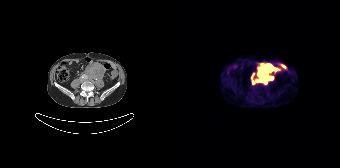
{"modality":"PSMA PET/CT","view":"axial","tracer":"68Ga-PSMA","image_size":[340,168],"boxes_on":"pet_panel","coord_format":"x0,y0,x1,y1","lesion_bboxes":[[256,64,277,83],[251,75,254,83]]}